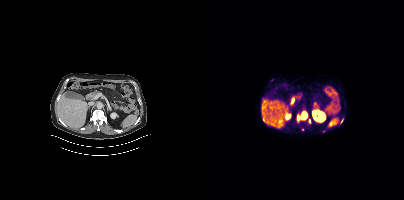
{"modality":"PSMA PET/CT","view":"axial","tracer":"18F","image_size":[404,200],"boxes_on":"pet_panel","coord_format":"x0,y0,x1,y1","lesion_bboxes":[[302,112,307,119]],"small_foci_centers":[[298,118],[309,120]]}